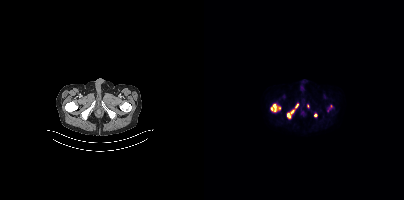
{"image_size":[404,200],"boxes_on":"pet_panel","coord_format":"x0,y0,x1,y1","partial":true,"lesion_bboxes":[[287,104,298,118],[271,104,280,111]],"small_foci_centers":[[315,114],[331,106]],"modality":"PSMA PET/CT","view":"axial","tracer":"[18F]PSMA-1007"}